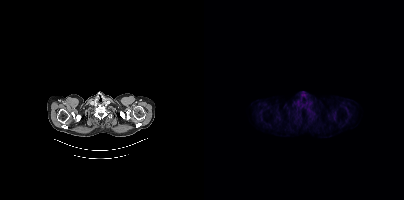
{"modality":"PSMA PET/CT","view":"axial","tracer":"18F-PSMA","image_size":[404,200],"boxes_on":"pet_panel","coord_format":"x0,y0,x1,y1","psma_avid_lesions":false}